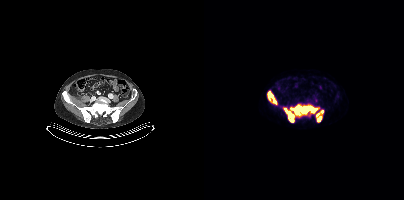
modality: PSMA PET/CT | tracer: [18F]PSMA-1007 | view: axial | PET matrix: 200×200
Coordinates are pixels of the whole 404×200 image, on the PET (right) panel. PSMA-avid tumor lesion bounding boxes (x0, y0)-(x1, y1): (290, 105)-(317, 115) | (284, 108)-(294, 122) | (268, 91)-(276, 104) | (316, 110)-(323, 121).